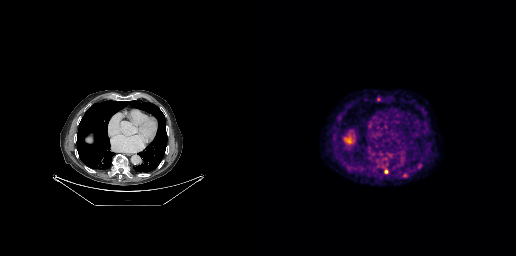
Coordinates are pixels of the whole 516×256 image, on the PET (right) panel. (showing 2 of 3 foci) PSMA-avid tumor lesion bounding box (x0,y0,x1,y1): [384,169,388,173]. Small PSMA-avid focus (2 to 4 PET voxels across) near (center x, center y): (378, 99).